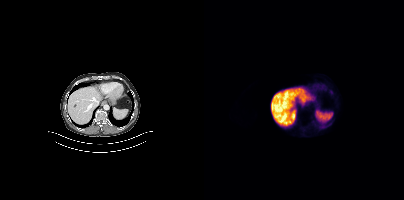
{"modality":"PSMA PET/CT","view":"axial","tracer":"[18F]PSMA-1007","image_size":[404,200],"boxes_on":"pet_panel","coord_format":"x0,y0,x1,y1","psma_avid_lesions":false}